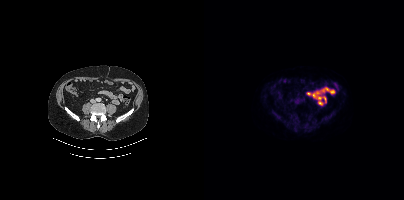
Left: CT. Right: PSMA PET, same axial level, 18F tracer. Acquired on Siemens Biograph mCT Flow 20. Coordinates are pixels of the whole 404×200 image, on the PET (right) panel. PSMA-avid tumor lesion bounding box (x0,y0,x1,y1): [321,116,327,122]. Small PSMA-avid foci (2 to 4 PET voxels across) near (center x, center y): (333, 112), (298, 103), (272, 109).